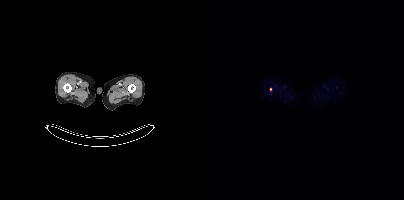
{"modality":"PSMA PET/CT","view":"axial","tracer":"[18F]PSMA-1007","image_size":[404,200],"boxes_on":"pet_panel","coord_format":"x0,y0,x1,y1","lesion_bboxes":[],"small_foci_centers":[[270,89]]}